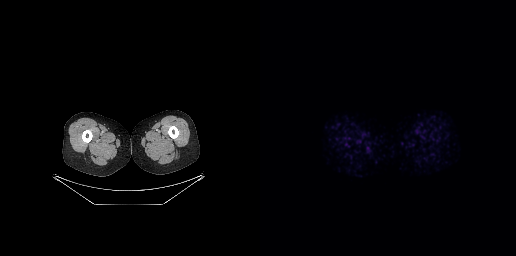
Technique: Left: CT. Right: PSMA PET, same axial level, 18F tracer. slice position z = -845 mm.
Findings: No PSMA-avid tumor lesions on this slice.